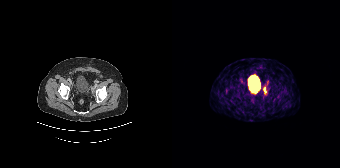
Findings: Coordinates are pixels of the whole 340×168 image, on the PET (right) panel. PSMA-avid tumor lesion bounding box (x1, y1, x2, y2): x1=263 y1=86 x2=266 y2=94. Small PSMA-avid focus (2 to 4 PET voxels across) near (center x, center y): (267, 82).
- Left: CT. Right: PSMA PET, same axial level, 68Ga-PSMA tracer
- slice position z = -624 mm
- PET matrix 168×168, 4.1 mm in-plane voxel size